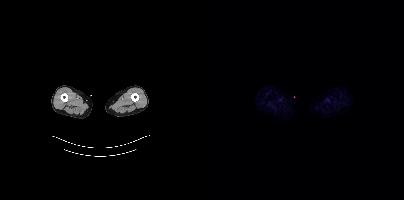
modality: PSMA PET/CT | tracer: 18F-PSMA | view: axial | PET matrix: 200×200
This slice has no annotated PSMA-avid lesion.